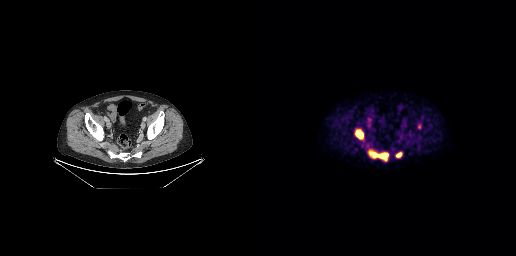
Paired axial CT (left) and PSMA PET (right), 18F-PSMA tracer. Acquired on GE Discovery 690. Coordinates are pixels of the whole 516×256 image, on the PET (right) panel. PSMA-avid tumor lesion bounding boxes (x0,y0,x1,y1): [368,150,388,161], [355,129,363,139], [396,152,402,157]. Small PSMA-avid focus (2 to 4 PET voxels across) near (center x, center y): (419, 126).